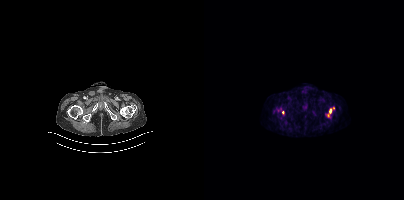
Left: CT. Right: PSMA PET, same axial level, 18F tracer. Acquired on Siemens Biograph mCT Flow 20. PET matrix 200×200, 4.1 mm in-plane voxel size.
Coordinates are pixels of the whole 404×200 image, on the PET (right) panel. PSMA-avid tumor lesion bounding boxes:
| # | x0 | y0 | x1 | y1 |
|---|---|---|---|---|
| 1 | 326 | 107 | 334 | 117 |
| 2 | 281 | 110 | 284 | 114 |
Small PSMA-avid foci (2 to 4 PET voxels across) near (center x, center y): (277, 109); (280, 117).